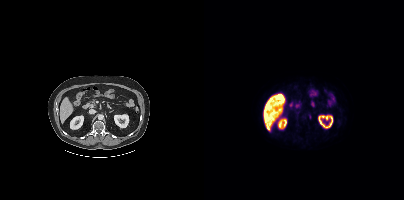
{"modality":"PSMA PET/CT","view":"axial","tracer":"18F","image_size":[404,200],"boxes_on":"pet_panel","coord_format":"x0,y0,x1,y1","psma_avid_lesions":false}